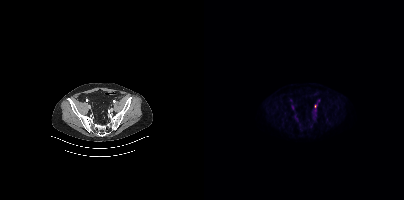
Technique: Two-panel axial: CT | PSMA PET, [18F]PSMA-1007 tracer. acquired on Siemens Biograph mCT Flow 20. PET matrix 200×200, 4.1 mm in-plane voxel size.
Findings: Coordinates are pixels of the whole 404×200 image, on the PET (right) panel. Small PSMA-avid focus (2 to 4 PET voxels across) near (center x, center y): (315, 106).